Technique: Two-panel axial: CT | PSMA PET, 18F tracer. acquired on GE Discovery 690. slice 164 of 263. PET matrix 256×256, 2.7 mm in-plane voxel size.
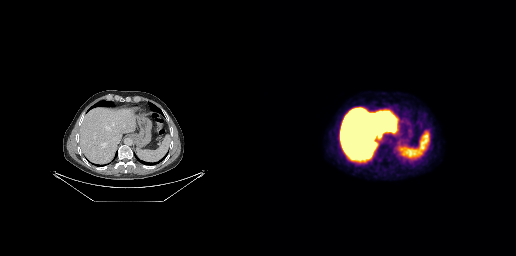
Findings: This slice has no annotated PSMA-avid lesion.